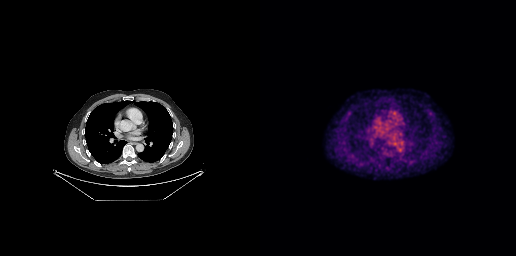
modality: PSMA PET/CT | tracer: 18F | view: axial
No PSMA-avid tumor lesions on this slice.